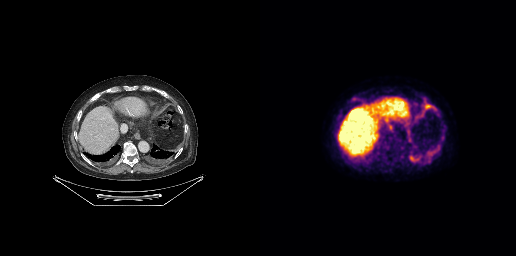
Coordinates are pixels of the whole 516×256 image, on the PET (right) panel. PSMA-avid tumor lesion bounding boxes (x0, y0)-(x1, y1): (427, 144)-(440, 158); (415, 100)-(436, 123); (409, 152)-(418, 162); (406, 128)-(411, 135); (352, 97)-(358, 101); (408, 137)-(411, 142). Small PSMA-avid focus (2 to 4 PET voxels across) near (center x, center y): (401, 155).